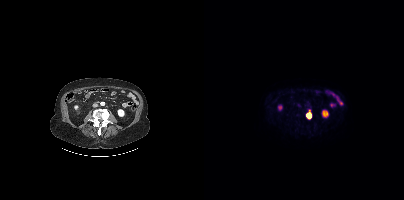
Coordinates are pixels of the whole 404×200 image, on the PET (right) panel. PSMA-avid tumor lesion bounding box (x1, y1, x2, y2): x1=306 y1=113 x2=311 y2=118.